- any black rectangle over the head is a privacy mask, not anatomy
- Two-panel axial: CT | PSMA PET, 18F tracer
- PET matrix 200×200, 4.1 mm in-plane voxel size
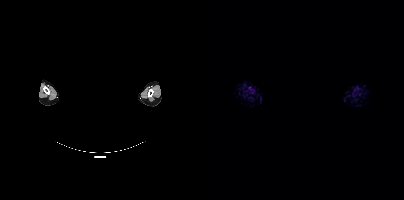
Findings: Negative for PSMA-avid disease on this slice.